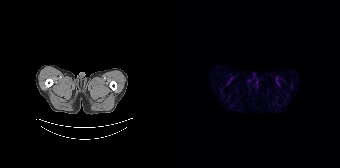
{"image_size":[340,168],"boxes_on":"pet_panel","coord_format":"x0,y0,x1,y1","psma_avid_lesions":false,"modality":"PSMA PET/CT","view":"axial","tracer":"18F-PSMA"}